Paired axial CT (left) and PSMA PET (right), [18F]PSMA-1007 tracer. Slice position z = -764 mm.
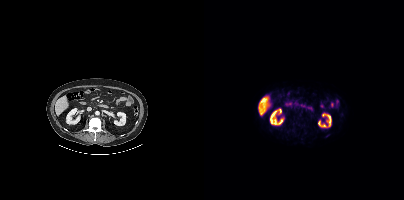
This slice has no annotated PSMA-avid lesion.